- Left: CT. Right: PSMA PET, same axial level, 68Ga-PSMA tracer
- acquired on Siemens Biograph 64-4R TruePoint
- slice 112 of 165
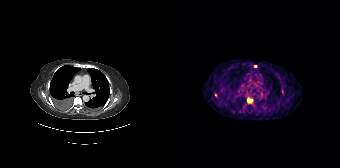
Findings: Coordinates are pixels of the whole 340×168 image, on the PET (right) panel. PSMA-avid tumor lesion bounding boxes (x0,y0,x1,y1): [247,98,252,102] [282,89,283,93]. Small PSMA-avid foci (2 to 4 PET voxels across) near (center x, center y): (255, 66) (215, 95).